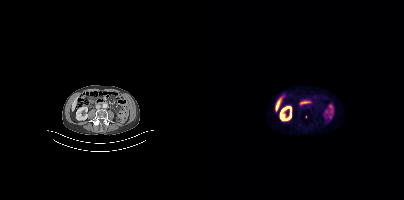
Paired axial CT (left) and PSMA PET (right), [18F]PSMA-1007 tracer. Slice position z = 126 mm. Only PSMA-avid lesion pieces thinner than 2 PET voxels on this slice (not listed).